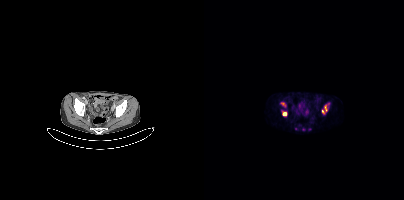
modality: PSMA PET/CT | tracer: 68Ga-PSMA | view: axial | PET matrix: 200×200
Coordinates are pixels of the whole 404×200 image, on the PET (right) panel. (showing 4 of 5 foci) PSMA-avid tumor lesion bounding boxes (x1, y1, x2, y2): x1=322 y1=103 x2=329 y2=114; x1=281 y1=102 x2=285 y2=106. Small PSMA-avid foci (2 to 4 PET voxels across) near (center x, center y): (284, 113); (296, 128).